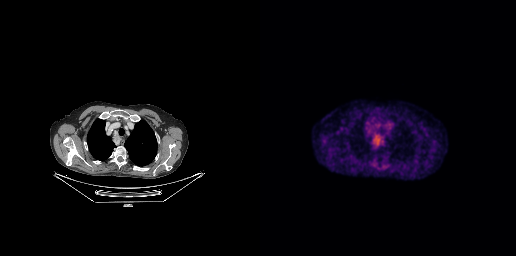
Coordinates are pixels of the whole 516×256 image, on the PET (right) panel. PSMA-avid tumor lesion bounding box (x0, y0)-(x1, y1): (373, 135)-(380, 145).